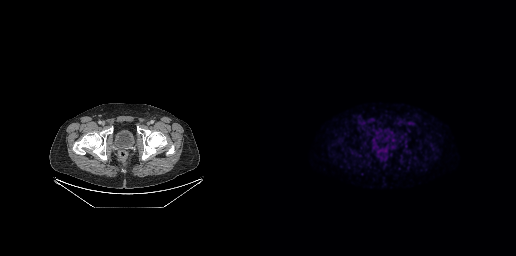
Negative for PSMA-avid disease on this slice. Two-panel axial: CT | PSMA PET, 18F tracer.